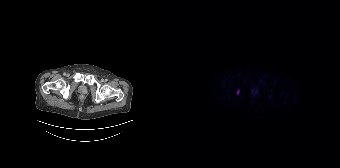
Left: CT. Right: PSMA PET, same axial level, [18F]PSMA-1007 tracer. Slice position z = -1504 mm.
Coordinates are pixels of the whole 340×168 image, on the PET (right) panel. PSMA-avid tumor lesion bounding boxes:
| # | x0 | y0 | x1 | y1 |
|---|---|---|---|---|
| 1 | 237 | 89 | 239 | 94 |